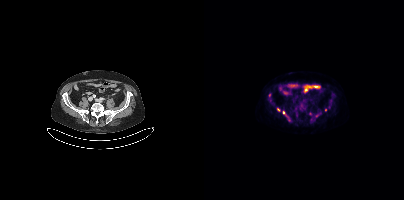
Findings: Coordinates are pixels of the whole 404×200 image, on the PET (right) panel. (showing 4 of 6 foci) Small PSMA-avid foci (2 to 4 PET voxels across) near (center x, center y): (278, 109); (269, 95); (283, 112); (325, 109).
Technique: Left: CT. Right: PSMA PET, same axial level, 18F tracer.